- Paired axial CT (left) and PSMA PET (right), [18F]PSMA-1007 tracer
- acquired on Siemens Biograph mCT Flow 20
- slice position z = -438 mm
- PET matrix 200×200, 4.1 mm in-plane voxel size
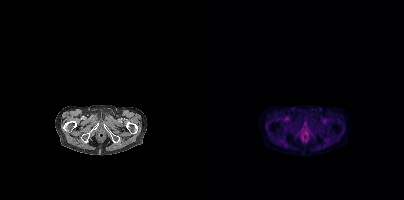
Findings: This slice has no annotated PSMA-avid lesion.